Paired axial CT (left) and PSMA PET (right), [18F]PSMA-1007 tracer. PET matrix 200×200, 4.1 mm in-plane voxel size.
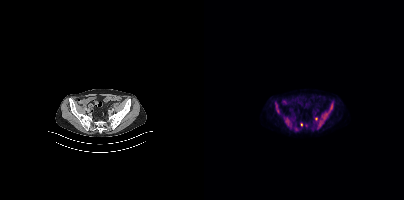
Coordinates are pixels of the whole 404×200 image, on the PET (right) panel. PSMA-avid tumor lesion bounding boxes (partial; 1 more focus not listed):
| # | x0 | y0 | x1 | y1 |
|---|---|---|---|---|
| 1 | 319 | 103 | 332 | 126 |
| 2 | 284 | 117 | 291 | 127 |
| 3 | 276 | 108 | 279 | 113 |
Small PSMA-avid foci (2 to 4 PET voxels across) near (center x, center y): (316, 118); (301, 124).